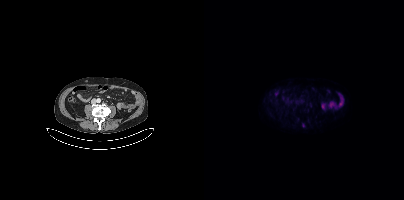
{"image_size":[404,200],"boxes_on":"pet_panel","coord_format":"x0,y0,x1,y1","partial":true,"lesion_bboxes":[],"modality":"PSMA PET/CT","view":"axial","tracer":"[18F]PSMA-1007"}